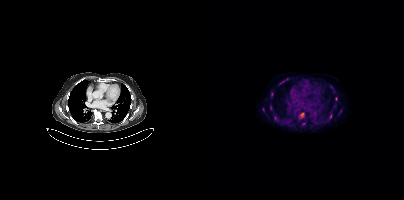
Coordinates are pixels of the whole 404×200 image, on the PET (right) panel. (showing 6 of 7 foci) PSMA-avid tumor lesion bounding boxes (x0, y0)-(x1, y1): (300, 113)-(304, 117) / (271, 92)-(273, 96). Small PSMA-avid foci (2 to 4 PET voxels across) near (center x, center y): (275, 117) / (304, 123) / (263, 109) / (330, 116).